Left: CT. Right: PSMA PET, same axial level, [18F]PSMA-1007 tracer. PET matrix 200×200, 4.1 mm in-plane voxel size.
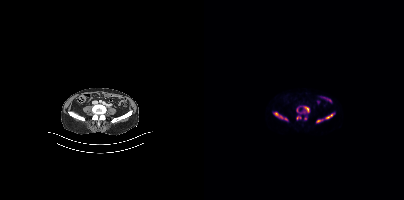
Coordinates are pixels of the whole 404×200 image, on the PET (right) panel. PSMA-avid tumor lesion bounding boxes:
| # | x0 | y0 | x1 | y1 |
|---|---|---|---|---|
| 1 | 303 | 106 | 309 | 112 |
| 2 | 274 | 112 | 283 | 118 |
| 3 | 325 | 114 | 333 | 118 |
| 4 | 316 | 119 | 322 | 122 |
| 5 | 296 | 116 | 301 | 119 |
| 6 | 296 | 108 | 298 | 112 |
Small PSMA-avid foci (2 to 4 PET voxels across) near (center x, center y): (286, 119); (305, 118).